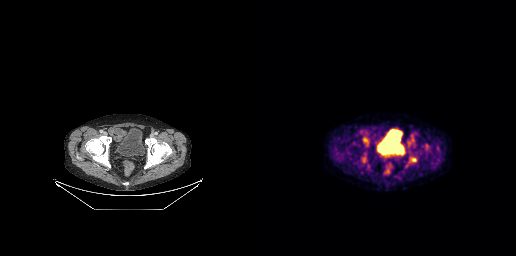
Two-panel axial: CT | PSMA PET, [18F]PSMA-1007 tracer. Acquired on GE Discovery 690. Slice position z = -732 mm. PET matrix 256×256, 2.7 mm in-plane voxel size.
Coordinates are pixels of the whole 516×256 image, on the PET (right) panel. PSMA-avid tumor lesion bounding boxes:
| # | x0 | y0 | x1 | y1 |
|---|---|---|---|---|
| 1 | 363 | 137 | 368 | 145 |
| 2 | 409 | 157 | 416 | 162 |
| 3 | 361 | 156 | 365 | 162 |
| 4 | 425 | 146 | 428 | 150 |